modality: PSMA PET/CT | tracer: 18F | view: axial | PET matrix: 200×200
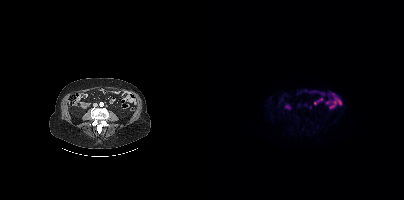
No PSMA-avid tumor lesions on this slice.